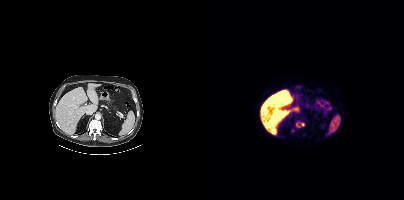
Coordinates are pixels of the whole 404×200 image, on the PET (right) panel. PSMA-avid tumor lesion bounding box (x1, y1, x2, y2): x1=296 y1=121 x2=304 y2=127. Small PSMA-avid focus (2 to 4 PET voxels across) near (center x, center y): (292, 130). Left: CT. Right: PSMA PET, same axial level, 18F-PSMA tracer. Acquired on Siemens Biograph mCT Flow 20. Slice 309 of 508. PET matrix 200×200, 4.1 mm in-plane voxel size.